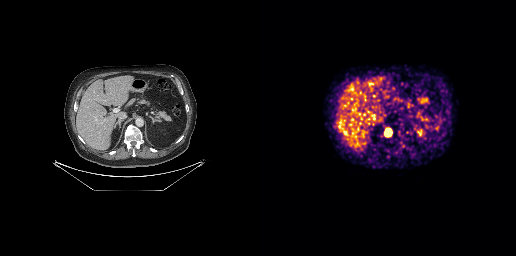
Coordinates are pixels of the whole 516×256 image, on the PET (right) panel. PSMA-avid tumor lesion bounding box (x0,y0,x1,y1): [385,128,391,136].
modality: PSMA PET/CT | tracer: 68Ga | view: axial | PET matrix: 256×256